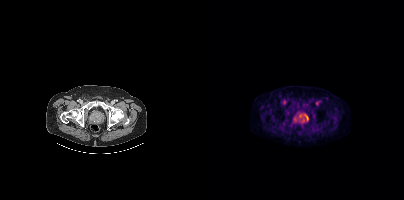
Coordinates are pixels of the whole 404×200 image, on the PET (right) panel. PSMA-avid tumor lesion bounding box (x1, y1, x2, y2): x1=299 y1=113 x2=308 y2=121. Small PSMA-avid focus (2 to 4 PET voxels across) near (center x, center y): (296, 118).